- Left: CT. Right: PSMA PET, same axial level, 18F-PSMA tracer
- PET matrix 256×256, 2.7 mm in-plane voxel size
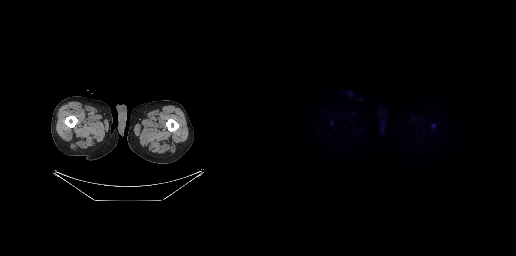
Findings: No tumor lesions annotated on this slice.